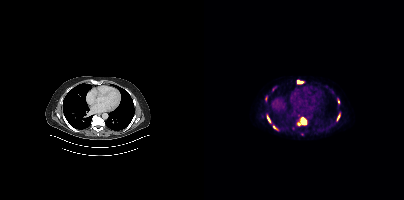
{"image_size":[404,200],"boxes_on":"pet_panel","coord_format":"x0,y0,x1,y1","partial":true,"lesion_bboxes":[[297,117,306,125],[297,80,303,83],[267,115,270,122],[337,115,339,120]],"small_foci_centers":[[274,127],[338,101]],"modality":"PSMA PET/CT","view":"axial","tracer":"18F-PSMA"}